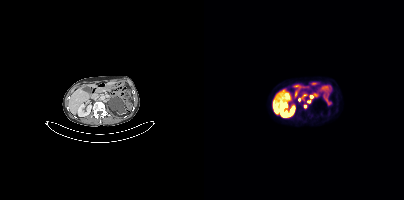
Paired axial CT (left) and PSMA PET (right), 18F tracer. Coordinates are pixels of the whole 404×200 image, on the PET (right) panel. PSMA-avid tumor lesion bounding box (x1, y1, x2, y2): x1=303 y1=99 x2=305 y2=103. Small PSMA-avid foci (2 to 4 PET voxels across) near (center x, center y): (311, 96); (305, 106); (309, 101); (299, 99).